- Left: CT. Right: PSMA PET, same axial level, [18F]PSMA-1007 tracer
- acquired on GE Discovery 690
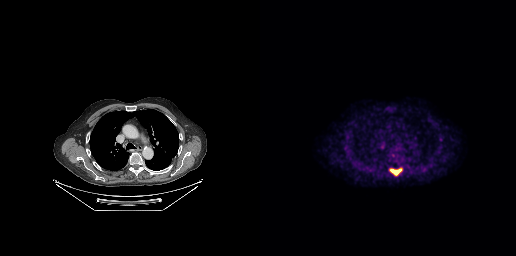
Findings: Coordinates are pixels of the whole 516×256 image, on the PET (right) panel. PSMA-avid tumor lesion bounding box (x0,y0,x1,y1): [390,169,401,175].